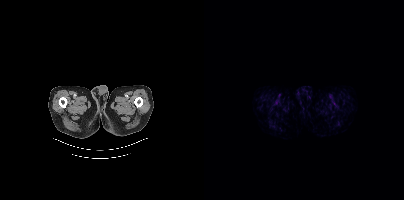
Findings: This slice has no annotated PSMA-avid lesion.
- Left: CT. Right: PSMA PET, same axial level, 18F-PSMA tracer
- PET matrix 200×200, 4.1 mm in-plane voxel size